modality: PSMA PET/CT | tracer: [18F]PSMA-1007 | view: axial | PET matrix: 200×200
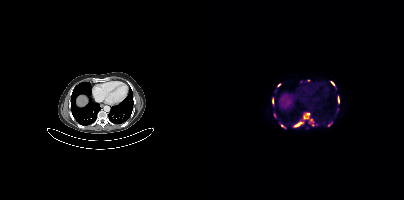
Coordinates are pixels of the whole 404×200 image, on the PET (right) panel. (showing 10 of 12 foci) PSMA-avid tumor lesion bounding boxes (x0, y0)-(x1, y1): (303, 113)-(313, 122) / (337, 95)-(339, 103) / (331, 81)-(334, 85) / (272, 99)-(273, 103). Small PSMA-avid foci (2 to 4 PET voxels across) near (center x, center y): (329, 124) / (300, 124) / (274, 115) / (308, 80) / (279, 84) / (282, 125).